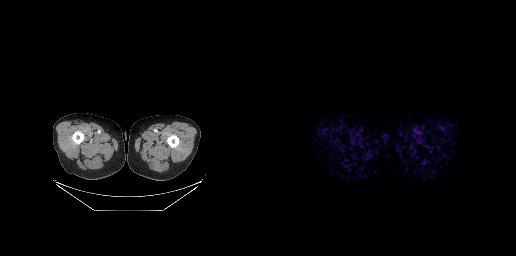
No tumor lesions annotated on this slice.